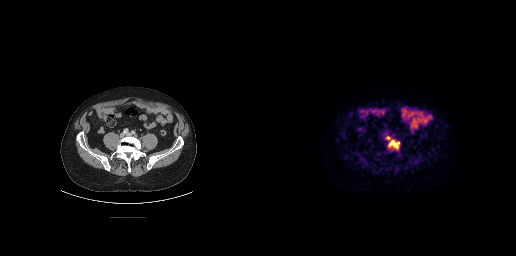
Two-panel axial: CT | PSMA PET, [18F]PSMA-1007 tracer. Acquired on GE Discovery 690.
Coordinates are pixels of the whole 516×256 image, on the PET (right) panel. PSMA-avid tumor lesion bounding boxes:
| # | x0 | y0 | x1 | y1 |
|---|---|---|---|---|
| 1 | 386 | 136 | 400 | 150 |